Two-panel axial: CT | PSMA PET, [18F]PSMA-1007 tracer.
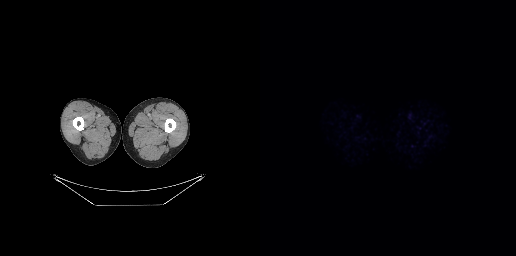
This slice has no annotated PSMA-avid lesion.